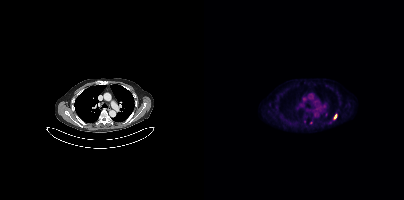
Coordinates are pixels of the whole 404×200 image, on the PET (right) panel. PSMA-avid tumor lesion bounding box (x0,y0,x1,y1): [334,114,336,118].